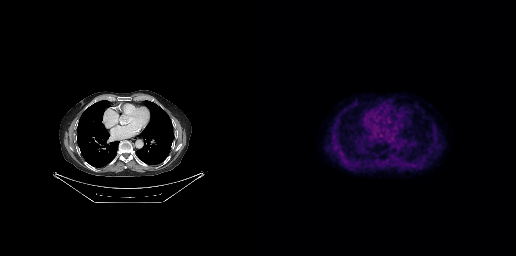
Findings: This slice has no annotated PSMA-avid lesion.
- Two-panel axial: CT | PSMA PET, 18F tracer
- PET matrix 256×256, 2.7 mm in-plane voxel size